Left: CT. Right: PSMA PET, same axial level, 18F-PSMA tracer.
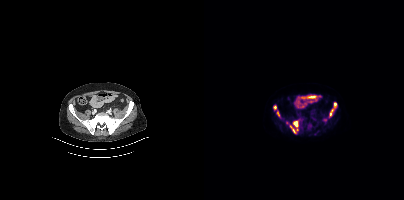
Coordinates are pixels of the whole 404×200 image, on the PET (right) panel. (showing 6 of 7 foci) PSMA-avid tumor lesion bounding boxes (x0, y0)-(x1, y1): (293, 121)-(298, 127); (330, 109)-(333, 115); (290, 126)-(295, 133); (334, 103)-(336, 107). Small PSMA-avid foci (2 to 4 PET voxels across) near (center x, center y): (275, 107); (278, 113).